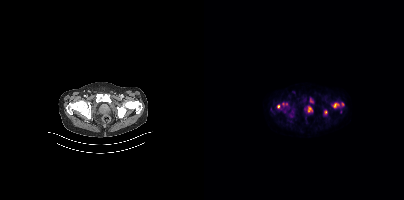
Coordinates are pixels of the whole 404×200 image, on the PET (right) panel. PSMA-avid tumor lesion bounding boxes (x0, y0)-(x1, y1): (333, 103)-(339, 107) | (277, 105)-(281, 109) | (308, 107)-(312, 111) | (282, 103)-(287, 107) | (310, 98)-(313, 103) | (324, 110)-(327, 114). Small PSMA-avid foci (2 to 4 PET voxels across) near (center x, center y): (342, 104) | (284, 111).